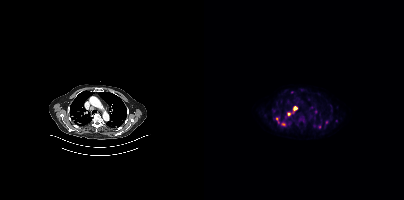
Findings: Coordinates are pixels of the whole 404×200 image, on the PET (right) panel. (showing 8 of 9 foci) PSMA-avid tumor lesion bounding boxes (x0,y0,x1,y1): [293,106,297,110] [276,117,278,122] [281,123,285,125]. Small PSMA-avid foci (2 to 4 PET voxels across) near (center x, center y): (319, 126) (292, 92) (289, 114) (326, 122) (315, 111).
- Two-panel axial: CT | PSMA PET, 18F-PSMA tracer
- acquired on Siemens Biograph mCT Flow 20
- PET matrix 200×200, 4.1 mm in-plane voxel size